Left: CT. Right: PSMA PET, same axial level, [18F]PSMA-1007 tracer. Slice position z = -842 mm. PET matrix 200×200, 4.1 mm in-plane voxel size.
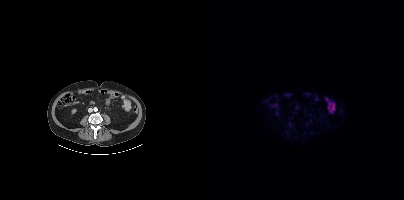
No PSMA-avid tumor lesions on this slice.